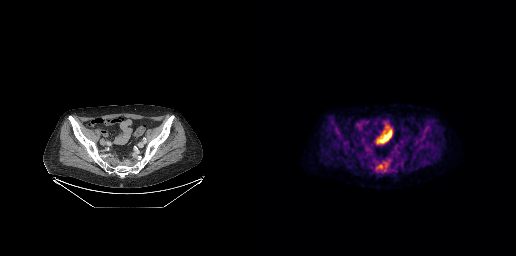
Paired axial CT (left) and PSMA PET (right), 18F-PSMA tracer. Acquired on GE Discovery 690. Slice 166 of 371. Only PSMA-avid lesion pieces thinner than 2 PET voxels on this slice (not listed).